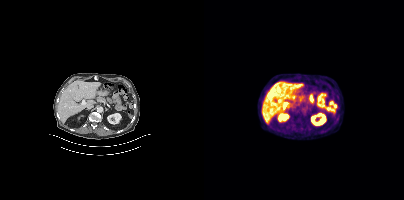
Negative for PSMA-avid disease on this slice.